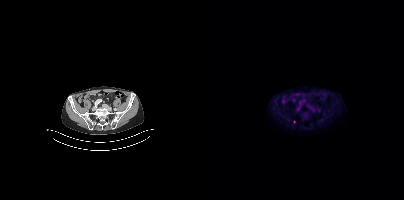
{"modality":"PSMA PET/CT","view":"axial","tracer":"18F-PSMA","image_size":[404,200],"boxes_on":"pet_panel","coord_format":"x0,y0,x1,y1","lesion_bboxes":[],"small_foci_centers":[[294,122]]}